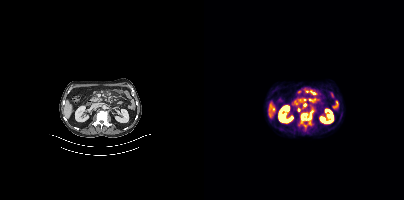
{"modality":"PSMA PET/CT","view":"axial","tracer":"18F-PSMA","image_size":[404,200],"boxes_on":"pet_panel","coord_format":"x0,y0,x1,y1","lesion_bboxes":[[298,113,312,129]],"small_foci_centers":[[305,105],[298,109]]}